- Paired axial CT (left) and PSMA PET (right), [68Ga]Ga-PSMA-11 tracer
- acquired on Siemens Biograph 64-4R TruePoint
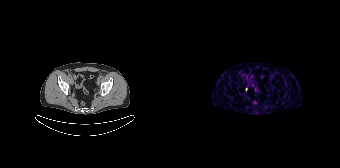
Findings: Coordinates are pixels of the whole 340×168 image, on the PET (right) panel. Small PSMA-avid focus (2 to 4 PET voxels across) near (center x, center y): (246, 89).